Technique: Left: CT. Right: PSMA PET, same axial level, 68Ga-PSMA tracer. acquired on GE Discovery 690. slice position z = -1001 mm.
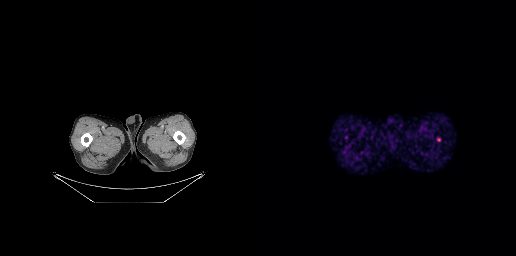
Findings: Coordinates are pixels of the whole 516×256 image, on the PET (right) panel. Small PSMA-avid focus (2 to 4 PET voxels across) near (center x, center y): (438, 139).